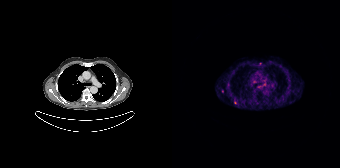
Technique: Paired axial CT (left) and PSMA PET (right), [68Ga]Ga-PSMA-11 tracer. slice position z = -888 mm.
Findings: Coordinates are pixels of the whole 340×168 image, on the PET (right) panel. Small PSMA-avid focus (2 to 4 PET voxels across) near (center x, center y): (222, 91).